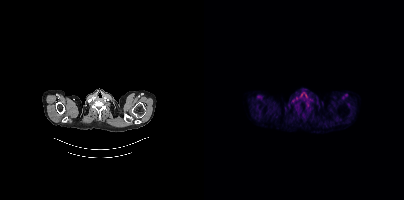
Left: CT. Right: PSMA PET, same axial level, 18F-PSMA tracer. PET matrix 200×200, 4.1 mm in-plane voxel size. No PSMA-avid tumor lesions on this slice.